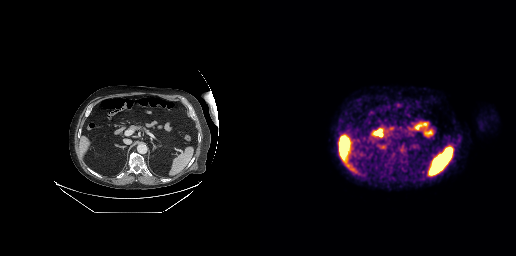
- Two-panel axial: CT | PSMA PET, [18F]PSMA-1007 tracer
Findings: This slice has no annotated PSMA-avid lesion.